- Left: CT. Right: PSMA PET, same axial level, [18F]PSMA-1007 tracer
- slice 355 of 431
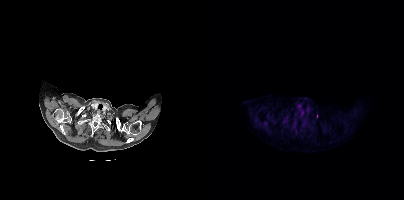
Findings: Only PSMA-avid lesion pieces thinner than 2 PET voxels on this slice (not listed).